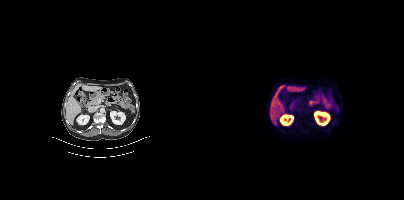
Paired axial CT (left) and PSMA PET (right), [18F]PSMA-1007 tracer. Negative for PSMA-avid disease on this slice.